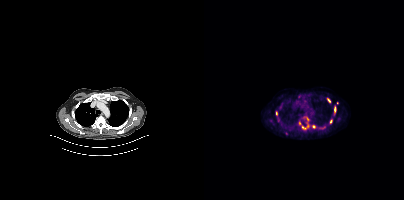
Findings: Coordinates are pixels of the whole 404×200 image, on the PET (right) panel. PSMA-avid tumor lesion bounding boxes (x0,y0,x1,y1): [302,117,309,129] [334,106,336,112] [327,98,330,102] [276,111,277,115]. Small PSMA-avid foci (2 to 4 PET voxels across) near (center x, center y): (313, 126) (331, 121) (300, 123) (337, 102).
Technique: Paired axial CT (left) and PSMA PET (right), 18F-PSMA tracer. acquired on Siemens Biograph mCT Flow 20. slice position z = -476 mm. PET matrix 200×200, 4.1 mm in-plane voxel size.